Technique: Left: CT. Right: PSMA PET, same axial level, [18F]PSMA-1007 tracer. acquired on Siemens Biograph mCT Flow 20. slice position z = -1242 mm.
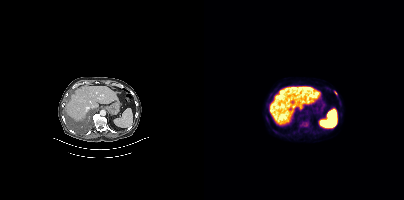
Findings: Coordinates are pixels of the whole 404×200 image, on the PET (right) panel. (showing 2 of 3 foci) PSMA-avid tumor lesion bounding box (x0, y0)-(x1, y1): (300, 121)-(308, 126). Small PSMA-avid focus (2 to 4 PET voxels across) near (center x, center y): (335, 92).